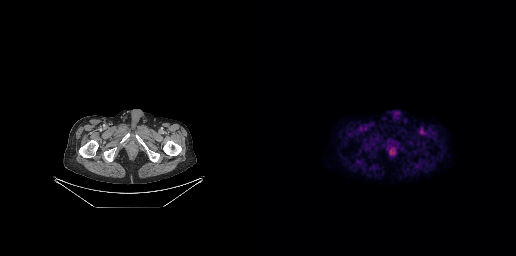
Two-panel axial: CT | PSMA PET, [18F]PSMA-1007 tracer. Acquired on GE Discovery 690. Slice position z = -727 mm. No PSMA-avid tumor lesions on this slice.